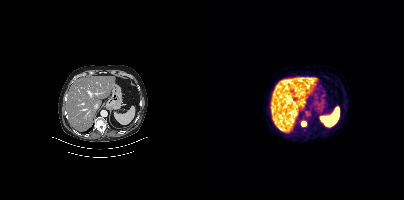
{"modality":"PSMA PET/CT","view":"axial","tracer":"[18F]PSMA-1007","image_size":[404,200],"boxes_on":"pet_panel","coord_format":"x0,y0,x1,y1","lesion_bboxes":[[301,121,306,126]]}